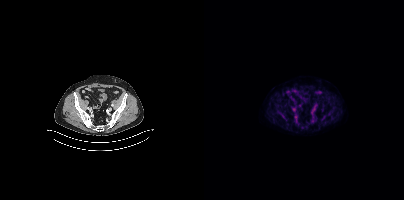
Technique: Left: CT. Right: PSMA PET, same axial level, 18F-PSMA tracer. acquired on Siemens Biograph mCT Flow 20. slice 88 of 393.
Findings: Coordinates are pixels of the whole 404×200 image, on the PET (right) panel. PSMA-avid tumor lesion bounding boxes (x1, y1, x2, y2): x1=321 y1=115 x2=326 y2=120; x1=282 y1=115 x2=287 y2=120. Small PSMA-avid focus (2 to 4 PET voxels across) near (center x, center y): (279, 112).